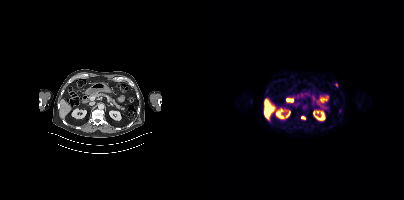
Paired axial CT (left) and PSMA PET (right), [18F]PSMA-1007 tracer. This slice has no annotated PSMA-avid lesion.